modality: PSMA PET/CT | tracer: 18F-PSMA | view: axial | redaction: head region blacked out before release
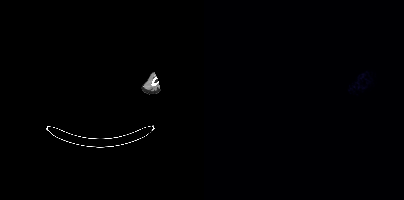
No tumor lesions annotated on this slice.